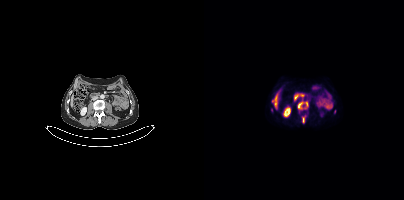
{"modality":"PSMA PET/CT","view":"axial","tracer":"18F-PSMA","image_size":[404,200],"boxes_on":"pet_panel","coord_format":"x0,y0,x1,y1","partial":true,"lesion_bboxes":[[297,100,308,110],[302,115,305,123]]}